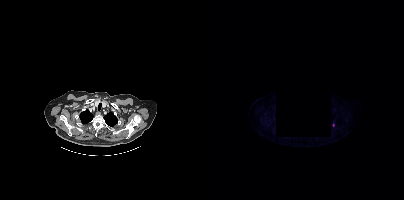
- part of this slice was blanked for de-identification
- Paired axial CT (left) and PSMA PET (right), 18F tracer
- acquired on Siemens Biograph mCT Flow 20
- PET matrix 200×200, 4.1 mm in-plane voxel size
Findings: Only PSMA-avid lesion pieces thinner than 2 PET voxels on this slice (not listed).